Technique: Left: CT. Right: PSMA PET, same axial level, 18F-PSMA tracer. acquired on Siemens Biograph mCT Flow 20. PET matrix 200×200, 4.1 mm in-plane voxel size.
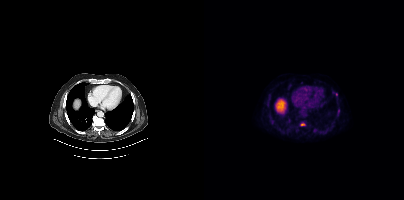
Findings: Coordinates are pixels of the whole 404×200 image, on the PET (right) panel. Small PSMA-avid foci (2 to 4 PET voxels across) near (center x, center y): (336, 94); (302, 124).